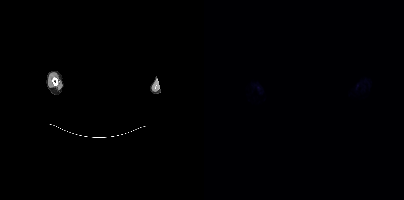
{"modality":"PSMA PET/CT","view":"axial","tracer":"18F-PSMA","image_size":[404,200],"boxes_on":"pet_panel","coord_format":"x0,y0,x1,y1","psma_avid_lesions":false,"deidentification":"privacy mask over head"}